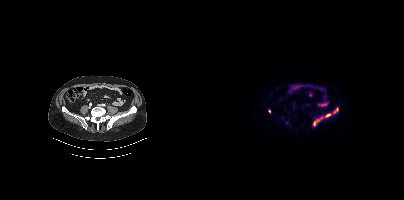
modality: PSMA PET/CT | tracer: [18F]PSMA-1007 | view: axial
Coordinates are pixels of the whole 404×200 image, on the PET (right) panel. PSMA-avid tumor lesion bounding boxes (x0,y0,x1,y1): [313,114,330,125]; [334,107,338,113]. Small PSMA-avid focus (2 to 4 PET voxels across) near (center x, center y): (269, 111).